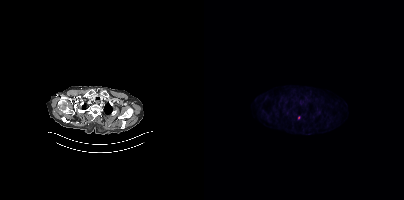
Coordinates are pixels of the whole 404×200 image, on the PET (right) panel. Small PSMA-avid focus (2 to 4 PET voxels across) near (center x, center y): (299, 117). Paired axial CT (left) and PSMA PET (right), 18F-PSMA tracer.